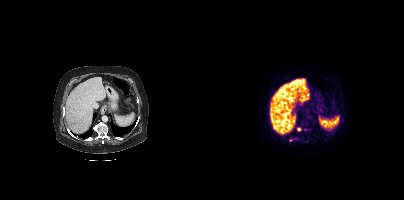
Technique: Paired axial CT (left) and PSMA PET (right), [68Ga]Ga-PSMA-11 tracer. slice position z = 639 mm.
Findings: Coordinates are pixels of the whole 404×200 image, on the PET (right) panel. Small PSMA-avid focus (2 to 4 PET voxels across) near (center x, center y): (298, 128).